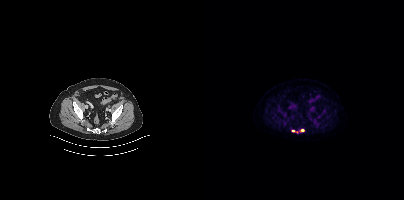
Coordinates are pixels of the whole 404×200 image, on the PET (right) panel. Small PSMA-avid foci (2 to 4 PET voxels across) near (center x, center y): (302, 130); (293, 130).